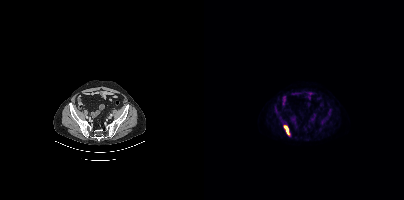
Coordinates are pixels of the whole 404×200 image, on the PET (right) panel. PSMA-avid tumor lesion bounding boxes:
| # | x0 | y0 | x1 | y1 |
|---|---|---|---|---|
| 1 | 284 | 125 | 289 | 135 |
Two-panel axial: CT | PSMA PET, [18F]PSMA-1007 tracer.